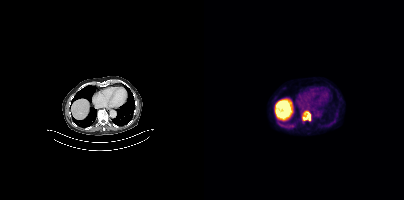
Left: CT. Right: PSMA PET, same axial level, [18F]PSMA-1007 tracer. Slice position z = -579 mm. PET matrix 200×200, 4.1 mm in-plane voxel size.
Coordinates are pixels of the whole 404×200 image, on the PET (right) panel. PSMA-avid tumor lesion bounding boxes:
| # | x0 | y0 | x1 | y1 |
|---|---|---|---|---|
| 1 | 302 | 111 | 311 | 120 |